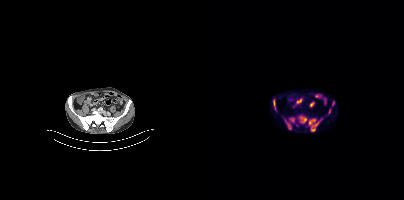
{"image_size":[404,200],"boxes_on":"pet_panel","coord_format":"x0,y0,x1,y1","partial":true,"lesion_bboxes":[[308,118,322,131],[298,116,307,123],[273,99,276,111],[285,120,291,129],[289,118,294,122],[329,109,330,113]],"small_foci_centers":[[333,103]],"modality":"PSMA PET/CT","view":"axial","tracer":"[18F]PSMA-1007"}